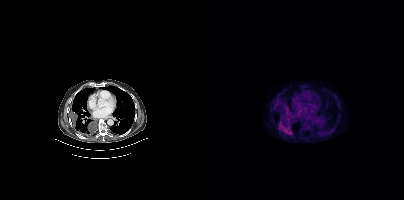
Two-panel axial: CT | PSMA PET, 18F-PSMA tracer. PET matrix 200×200, 4.1 mm in-plane voxel size. Coordinates are pixels of the whole 404×200 image, on the PET (right) panel. PSMA-avid tumor lesion bounding boxes (x0,y0,x1,y1): [279,121,291,134] [285,108,291,115].